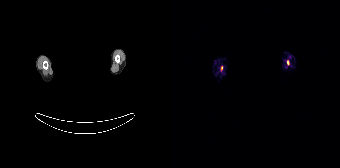
Two-panel axial: CT | PSMA PET, [68Ga]Ga-PSMA-11 tracer. Slice 163 of 165. PET matrix 168×168, 4.1 mm in-plane voxel size. The head region is masked for de-identification. Coordinates are pixels of the whole 340×168 image, on the PET (right) panel. Small PSMA-avid focus (2 to 4 PET voxels across) near (center x, center y): (287, 62).